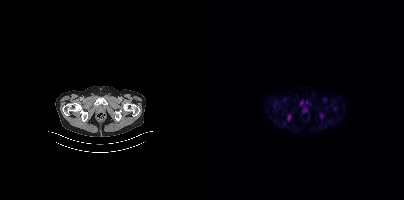
No tumor lesions annotated on this slice.